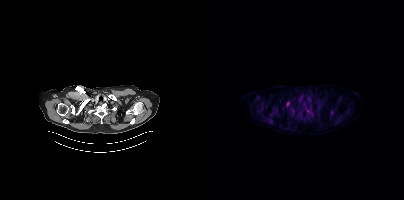
Coordinates are pixels of the whole 404×200 image, on the PET (right) panel. (showing 1 of 3 foci) Small PSMA-avid focus (2 to 4 PET voxels across) near (center x, center y): (287, 103).